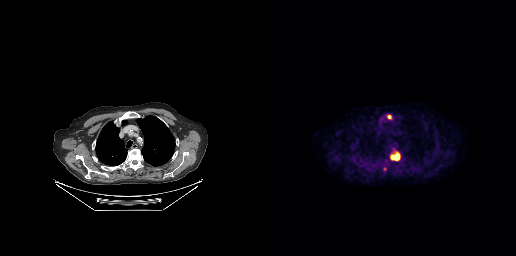
- Paired axial CT (left) and PSMA PET (right), 18F tracer
Findings: Coordinates are pixels of the whole 516×256 image, on the PET (right) panel. (showing 2 of 3 foci) PSMA-avid tumor lesion bounding box (x0, y0)-(x1, y1): (391, 154)-(399, 159). Small PSMA-avid focus (2 to 4 PET voxels across) near (center x, center y): (389, 116).